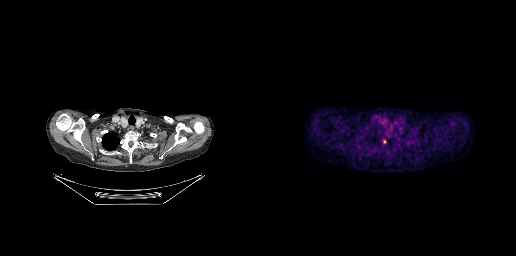
Coordinates are pixels of the whole 516×256 image, on the PET (right) panel. PSMA-avid tumor lesion bounding box (x1, y1, x2, y2): x1=383 y1=139 x2=386 y2=143.
modality: PSMA PET/CT | tracer: 18F-PSMA | view: axial | PET matrix: 256×256